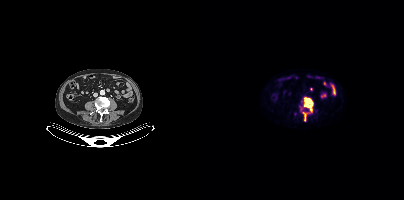
{"modality":"PSMA PET/CT","view":"axial","tracer":"[18F]PSMA-1007","image_size":[404,200],"boxes_on":"pet_panel","coord_format":"x0,y0,x1,y1","lesion_bboxes":[[304,98,312,107],[302,112,307,121]],"small_foci_centers":[[310,110]]}